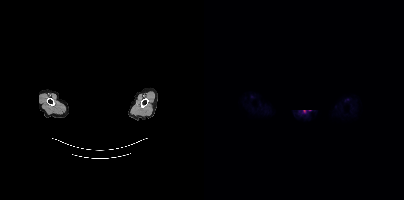
Technique: Two-panel axial: CT | PSMA PET, 68Ga tracer. slice 366 of 409. PET matrix 200×200, 4.1 mm in-plane voxel size.
Note: The face region was removed for patient privacy by blanking a rectangle over the head.
Findings: Coordinates are pixels of the whole 404×200 image, on the PET (right) panel. Small PSMA-avid focus (2 to 4 PET voxels across) near (center x, center y): (304, 111).